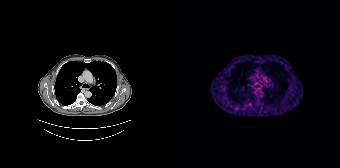
Two-panel axial: CT | PSMA PET, 68Ga-PSMA tracer. Acquired on Siemens Biograph 64-4R TruePoint. Slice position z = -713 mm. PET matrix 168×168, 4.1 mm in-plane voxel size. Negative for PSMA-avid disease on this slice.